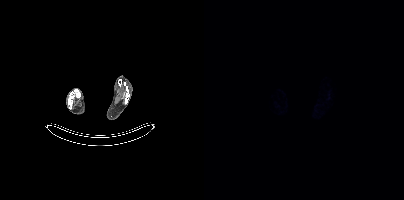
Findings: Negative for PSMA-avid disease on this slice.
Technique: Left: CT. Right: PSMA PET, same axial level, 18F-PSMA tracer. acquired on Siemens Biograph mCT Flow 20. slice 33 of 963. PET matrix 200×200, 4.1 mm in-plane voxel size.